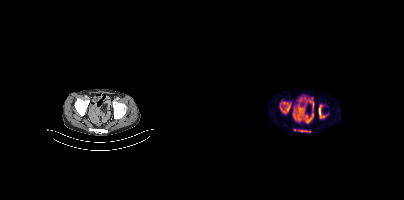
- Left: CT. Right: PSMA PET, same axial level, 18F tracer
- slice position z = 26 mm
- PET matrix 200×200, 4.1 mm in-plane voxel size
Findings: Coordinates are pixels of the whole 404×200 image, on the PET (right) panel. PSMA-avid tumor lesion bounding boxes (x1, y1, x2, y2): x1=280 y1=102 x2=291 y2=113 | x1=319 y1=104 x2=324 y2=117 | x1=294 y1=129 x2=310 y2=132.